- Paired axial CT (left) and PSMA PET (right), [18F]PSMA-1007 tracer
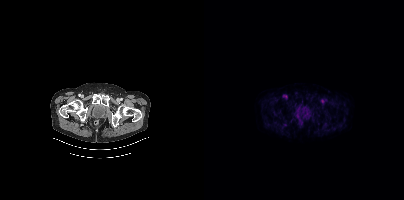
Findings: Negative for PSMA-avid disease on this slice.